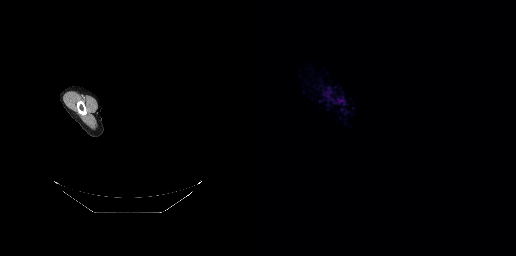
Technique: Two-panel axial: CT | PSMA PET, 18F-PSMA tracer. acquired on GE Discovery 690.
Note: Any black rectangle over the head is a privacy mask, not anatomy.
Findings: This slice has no annotated PSMA-avid lesion.